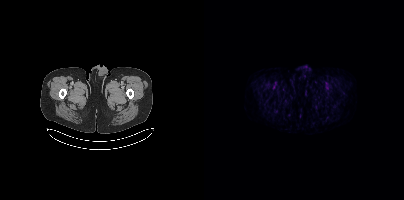
{"modality":"PSMA PET/CT","view":"axial","tracer":"[18F]PSMA-1007","image_size":[404,200],"boxes_on":"pet_panel","coord_format":"x0,y0,x1,y1","partial":true,"lesion_bboxes":[]}